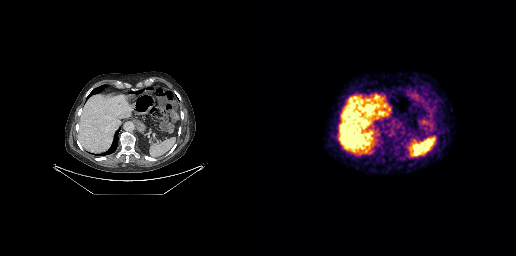
Technique: Paired axial CT (left) and PSMA PET (right), 68Ga tracer. PET matrix 256×256, 2.7 mm in-plane voxel size.
Findings: No tumor lesions annotated on this slice.